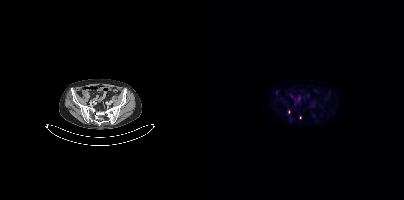
{"modality":"PSMA PET/CT","view":"axial","tracer":"18F","image_size":[404,200],"boxes_on":"pet_panel","coord_format":"x0,y0,x1,y1","lesion_bboxes":[],"small_foci_centers":[[289,111],[300,117]]}